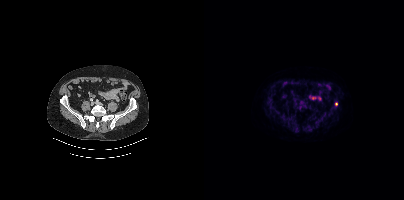
Coordinates are pixels of the whole 404×200 image, on the PET (right) panel. (showing 6 of 7 foci) PSMA-avid tumor lesion bounding boxes (x1, y1, x2, y2): x1=265 y1=98 x2=273 y2=108; x1=326 y1=110 x2=331 y2=115; x1=298 y1=105 x2=303 y2=110; x1=315 y1=120 x2=319 y2=124. Small PSMA-avid foci (2 to 4 PET voxels across) near (center x, center y): (277, 111); (336, 104).